Technique: Left: CT. Right: PSMA PET, same axial level, 18F tracer. acquired on GE Discovery 690.
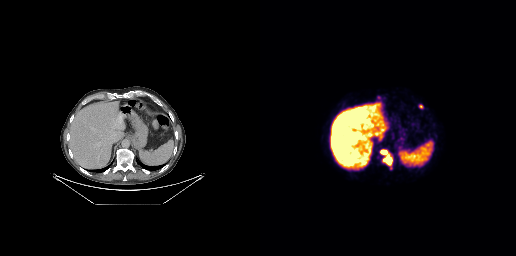
Findings: Coordinates are pixels of the whole 516×256 image, on the PET (right) panel. PSMA-avid tumor lesion bounding boxes (x0,y0,x1,y1): [380,149,392,165] [419,104,423,108] [377,96,381,99].